Technique: Two-panel axial: CT | PSMA PET, [68Ga]Ga-PSMA-11 tracer.
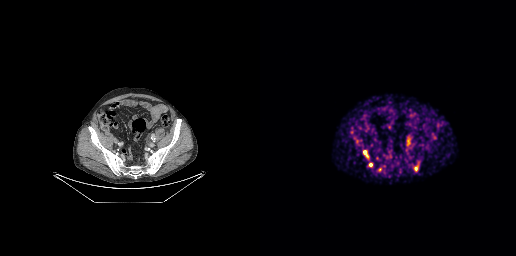
Findings: Coordinates are pixels of the whole 516×256 image, on the PET (right) panel. (showing 3 of 4 foci) PSMA-avid tumor lesion bounding box (x0,y0,x1,y1): [364,151,368,157]. Small PSMA-avid foci (2 to 4 PET voxels across) near (center x, center y): (370, 164) (415, 168).